- Two-panel axial: CT | PSMA PET, 68Ga-PSMA tracer
- PET matrix 256×256, 2.7 mm in-plane voxel size
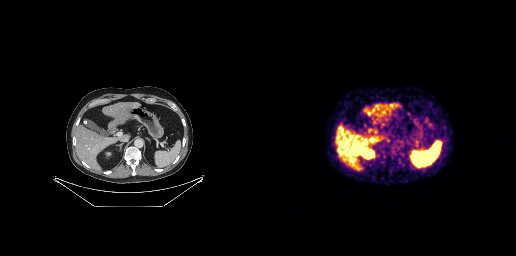
Findings: No PSMA-avid tumor lesions on this slice.